Technique: Two-panel axial: CT | PSMA PET, [18F]PSMA-1007 tracer. PET matrix 200×200, 4.1 mm in-plane voxel size.
Note: A rectangle over the head was blacked out to remove identifiable facial features.
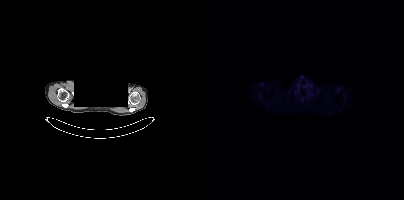
Findings: This slice has no annotated PSMA-avid lesion.